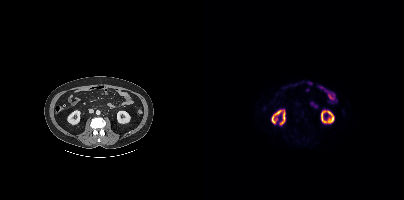
This slice has no annotated PSMA-avid lesion. Two-panel axial: CT | PSMA PET, 18F tracer. Acquired on Siemens Biograph mCT Flow 20. Slice position z = -1258 mm. PET matrix 200×200, 4.1 mm in-plane voxel size.